modality: PSMA PET/CT | tracer: [68Ga]Ga-PSMA-11 | view: axial
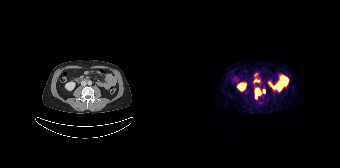
Coordinates are pixels of the whole 340×168 image, on the PET (right) panel. PSMA-avid tumor lesion bounding box (x0,y0,x1,y1): [254,88,265,98].